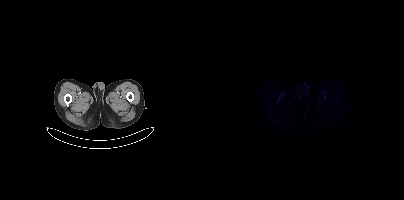
This slice has no annotated PSMA-avid lesion.
modality: PSMA PET/CT | tracer: 68Ga-PSMA | view: axial | PET matrix: 200×200